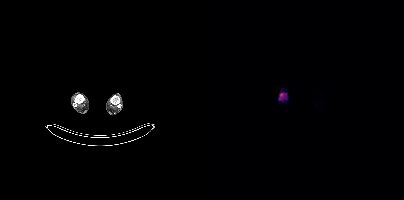
Coordinates are pixels of the whole 404×200 image, on the PET (right) panel. (showing 1 of 2 foci) PSMA-avid tumor lesion bounding box (x1, y1, x2, y2): x1=279 y1=93 x2=283 y2=99. Left: CT. Right: PSMA PET, same axial level, 18F tracer. Acquired on Siemens Biograph mCT Flow 20. PET matrix 200×200, 4.1 mm in-plane voxel size.